modality: PSMA PET/CT | tracer: 18F-PSMA | view: axial | PET matrix: 200×200
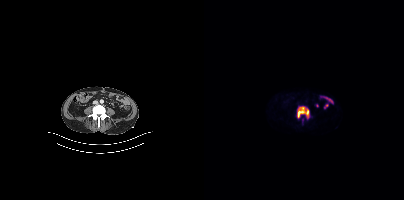
Coordinates are pixels of the whole 404×200 image, on the PET (right) panel. PSMA-avid tumor lesion bounding box (x0,y0,x1,y1): [297,106,309,118].